Technique: Left: CT. Right: PSMA PET, same axial level, [18F]PSMA-1007 tracer.
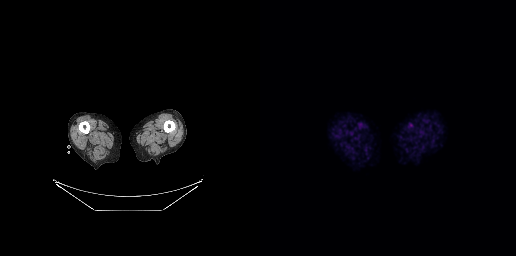
Findings: No PSMA-avid tumor lesions on this slice.